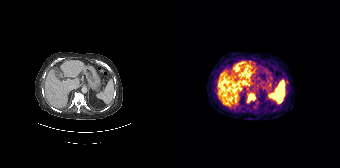
modality: PSMA PET/CT | tracer: [68Ga]Ga-PSMA-11 | view: axial | PET matrix: 168×168
Coordinates are pixels of the whole 340×168 image, on the PET (right) panel. PSMA-avid tumor lesion bounding box (x0,y0,x1,y1): [247,94,255,102].